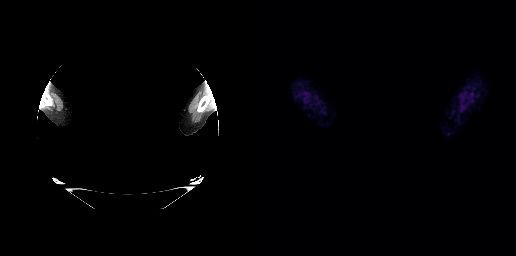
{"modality":"PSMA PET/CT","view":"axial","tracer":"18F-PSMA","image_size":[516,256],"boxes_on":"pet_panel","coord_format":"x0,y0,x1,y1","psma_avid_lesions":false,"redaction":"privacy mask over head"}